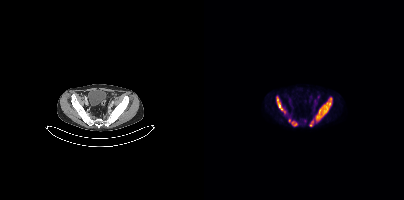
Coordinates are pixels of the whole 404×200 image, on the PET (right) panel. PSMA-avid tumor lesion bounding boxes (x1, y1, x2, y2): x1=309 y1=97 x2=332 y2=126; x1=276 y1=96 x2=285 y2=113; x1=288 y1=119 x2=297 y2=126. Paired axial CT (left) and PSMA PET (right), [18F]PSMA-1007 tracer. Slice 87 of 403.